Left: CT. Right: PSMA PET, same axial level, 18F-PSMA tracer.
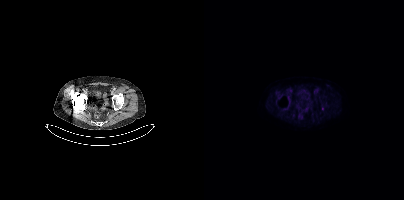
No PSMA-avid tumor lesions on this slice.